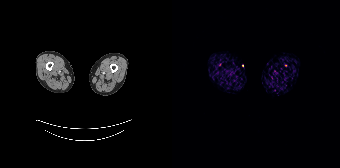
Negative for PSMA-avid disease on this slice.